Paired axial CT (left) and PSMA PET (right), 18F tracer. PET matrix 200×200, 4.1 mm in-plane voxel size.
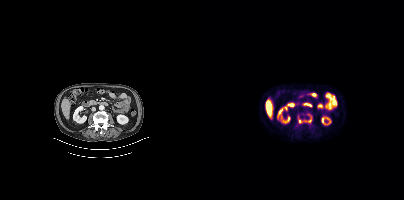
Coordinates are pixels of the whole 404×200 image, on the PET (right) panel. PSMA-avid tumor lesion bounding boxes:
| # | x0 | y0 | x1 | y1 |
|---|---|---|---|---|
| 1 | 298 | 114 | 311 | 123 |